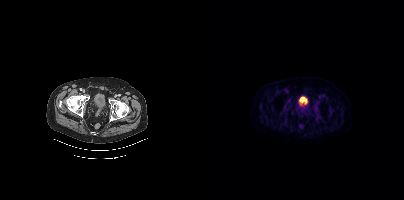
This slice has no annotated PSMA-avid lesion. Two-panel axial: CT | PSMA PET, [18F]PSMA-1007 tracer.